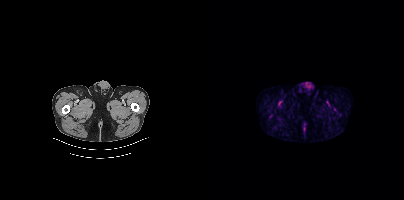
Left: CT. Right: PSMA PET, same axial level, [18F]PSMA-1007 tracer. Acquired on Siemens Biograph mCT Flow 20. Slice position z = -1505 mm. PET matrix 200×200, 4.1 mm in-plane voxel size. Negative for PSMA-avid disease on this slice.